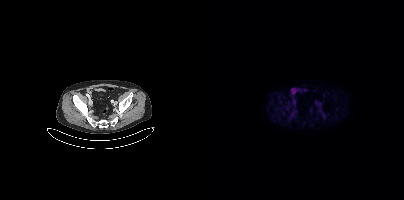
No tumor lesions annotated on this slice. Left: CT. Right: PSMA PET, same axial level, [18F]PSMA-1007 tracer. Slice 91 of 429.